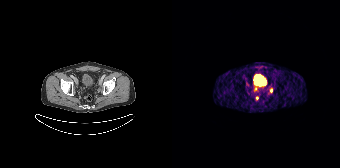
Left: CT. Right: PSMA PET, same axial level, 68Ga tracer. Acquired on Siemens Biograph 64-4R TruePoint. Slice 37 of 165. Coordinates are pixels of the whole 340×168 image, on the PET (right) panel. PSMA-avid tumor lesion bounding box (x0,y0,x1,y1): [270,88,272,92]. Small PSMA-avid foci (2 to 4 PET voxels across) near (center x, center y): (257, 97), (255, 88).